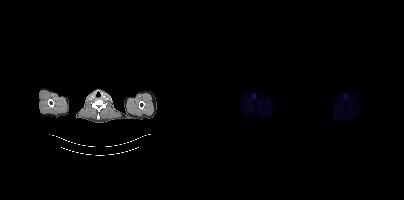
Technique: Left: CT. Right: PSMA PET, same axial level, 18F tracer. PET matrix 200×200, 4.1 mm in-plane voxel size.
Note: An anonymization step blacked out a rectangle in this scan.
Findings: Negative for PSMA-avid disease on this slice.